Technique: Paired axial CT (left) and PSMA PET (right), 68Ga tracer.
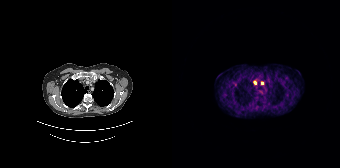
Findings: Coordinates are pixels of the whole 340×168 image, on the PET (right) panel. Small PSMA-avid foci (2 to 4 PET voxels across) near (center x, center y): (255, 82); (235, 83); (262, 83).